Paired axial CT (left) and PSMA PET (right), 18F tracer. Acquired on Siemens Biograph mCT Flow 20.
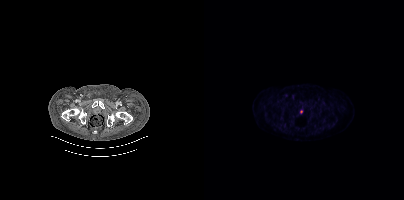
Only PSMA-avid lesion pieces thinner than 2 PET voxels on this slice (not listed).